Two-panel axial: CT | PSMA PET, 68Ga-PSMA tracer. Acquired on Siemens Biograph 64-4R TruePoint. Slice 89 of 195. PET matrix 168×168, 4.1 mm in-plane voxel size.
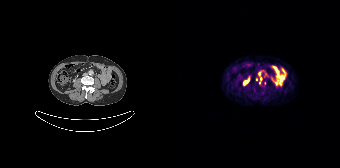
Coordinates are pixels of the whole 340×168 image, on the PET (right) panel. (showing 2 of 4 foci) Small PSMA-avid foci (2 to 4 PET voxels across) near (center x, center y): (264, 83) | (256, 79).